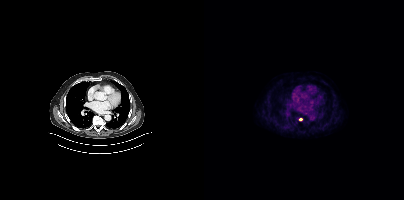
Left: CT. Right: PSMA PET, same axial level, 18F-PSMA tracer. Acquired on Siemens Biograph mCT Flow 20. PET matrix 200×200, 4.1 mm in-plane voxel size. Coordinates are pixels of the whole 404×200 image, on the PET (right) panel. Small PSMA-avid focus (2 to 4 PET voxels across) near (center x, center y): (300, 119).